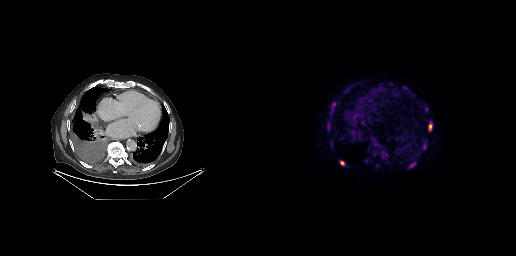
Findings: Coordinates are pixels of the whole 516×256 image, on the PET (right) panel. (showing 6 of 7 foci) PSMA-avid tumor lesion bounding boxes (x0,y0,x1,y1): [428,122,432,131]; [340,161,344,165]; [410,163,415,167]; [423,144,425,148]. Small PSMA-avid foci (2 to 4 PET voxels across) near (center x, center y): (330, 113); (334, 104).
- Paired axial CT (left) and PSMA PET (right), [18F]PSMA-1007 tracer
- slice 194 of 299